Two-panel axial: CT | PSMA PET, 18F tracer. PET matrix 200×200, 4.1 mm in-plane voxel size.
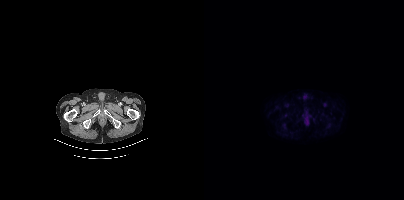
No PSMA-avid tumor lesions on this slice.